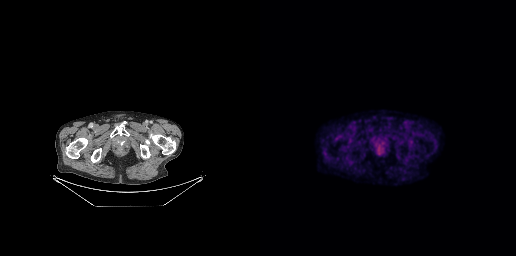
modality: PSMA PET/CT | tracer: [18F]PSMA-1007 | view: axial
This slice has no annotated PSMA-avid lesion.